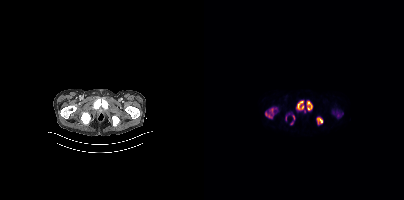
Coordinates are pixels of the whole 404×200 image, on the PET (right) panel. (showing 6 of 7 foci) PSMA-avid tumor lesion bounding boxes (x0,y0,x1,y1): [265,108,276,118], [296,100,303,109], [307,101,312,110], [317,117,322,123]. Small PSMA-avid foci (2 to 4 PET voxels across) near (center x, center y): (293, 117), (291, 123).